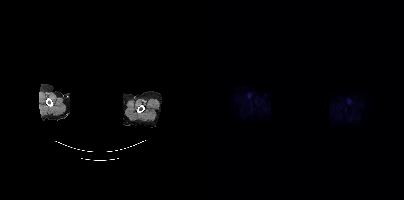
Findings: Negative for PSMA-avid disease on this slice.
- the face region was removed for patient privacy by blanking a rectangle over the head
- Paired axial CT (left) and PSMA PET (right), [18F]PSMA-1007 tracer
- slice 390 of 435